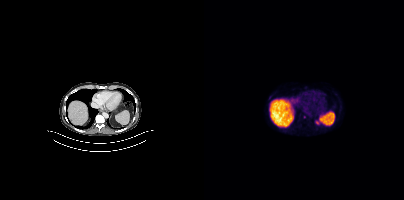
Technique: Paired axial CT (left) and PSMA PET (right), 18F tracer.
Findings: Only PSMA-avid lesion pieces thinner than 2 PET voxels on this slice (not listed).